Paired axial CT (left) and PSMA PET (right), 18F-PSMA tracer. Slice position z = -1610 mm.
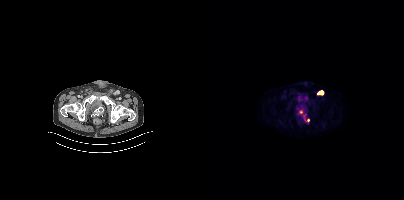
Coordinates are pixels of the whole 404×200 image, on the PET (right) panel. PSMA-avid tumor lesion bounding box (x1, y1, x2, y2): x1=317 y1=90 x2=323 y2=95. Small PSMA-avid foci (2 to 4 PET voxels across) near (center x, center y): (300, 111) | (308, 120).